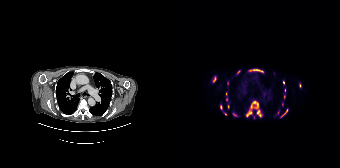
Findings: Coordinates are pixels of the whole 340×168 image, on the PET (right) panel. (showing 13 of 18 foci) PSMA-avid tumor lesion bounding boxes (x1, y1, x2, y2): x1=246 y1=101 x2=262 y2=117 | x1=249 y1=69 x2=263 y2=72 | x1=220 y1=105 x2=222 y2=109 | x1=281 y1=109 x2=287 y2=116 | x1=213 y1=77 x2=216 y2=81. Small PSMA-avid foci (2 to 4 PET voxels across) near (center x, center y): (300, 85) | (238, 72) | (284, 96) | (234, 114) | (283, 82) | (228, 106) | (226, 99) | (225, 114).
- Paired axial CT (left) and PSMA PET (right), [18F]PSMA-1007 tracer